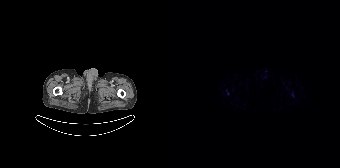
Only PSMA-avid lesion pieces thinner than 2 PET voxels on this slice (not listed). Left: CT. Right: PSMA PET, same axial level, 18F-PSMA tracer. Acquired on Siemens Biograph 64-4R TruePoint. PET matrix 168×168, 4.1 mm in-plane voxel size.